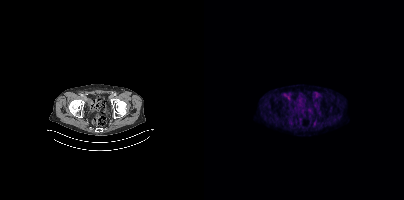
This slice has no annotated PSMA-avid lesion.